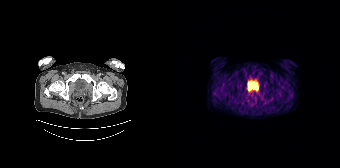
Coordinates are pixels of the whole 340×168 image, on the PET (right) panel. PSMA-avid tumor lesion bounding box (x0, y0)-(x1, y1): (256, 86)-(257, 90).
modality: PSMA PET/CT | tracer: [68Ga]Ga-PSMA-11 | view: axial